Technique: Two-panel axial: CT | PSMA PET, 68Ga tracer. acquired on Siemens Biograph 64-4R TruePoint. PET matrix 168×168, 4.1 mm in-plane voxel size.
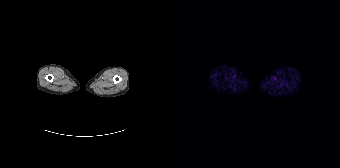
Findings: Negative for PSMA-avid disease on this slice.